Technique: Two-panel axial: CT | PSMA PET, 18F-PSMA tracer. acquired on Siemens Biograph mCT Flow 20. slice 172 of 401.
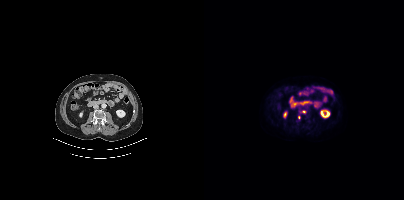
Findings: Coordinates are pixels of the whole 404×200 image, on the PET (right) panel. Small PSMA-avid foci (2 to 4 PET voxels across) near (center x, center y): (304, 111), (298, 117).